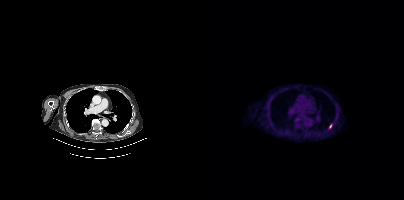
Left: CT. Right: PSMA PET, same axial level, 18F tracer. Acquired on Siemens Biograph mCT Flow 20. Coordinates are pixels of the whole 404×200 image, on the PET (right) panel. PSMA-avid tumor lesion bounding box (x1, y1, x2, y2): x1=329 y1=124 x2=332 y2=128.